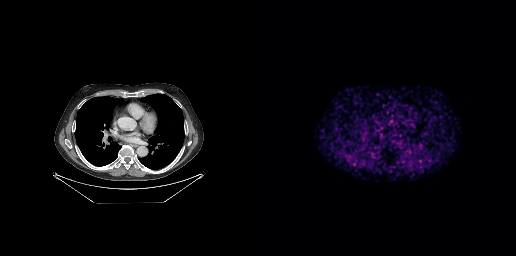
This slice has no annotated PSMA-avid lesion.